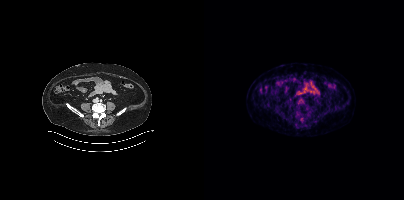
{"modality":"PSMA PET/CT","view":"axial","tracer":"18F-PSMA","image_size":[404,200],"boxes_on":"pet_panel","coord_format":"x0,y0,x1,y1","psma_avid_lesions":false}